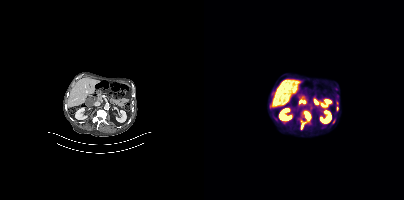
Coordinates are pixels of the whole 404×200 image, on the PET (right) panel. (showing 2 of 3 foci) PSMA-avid tumor lesion bounding box (x0,y0,x1,y1): [300,121,305,130]. Small PSMA-avid focus (2 to 4 PET voxels across) near (center x, center y): (337, 108). Paired axial CT (left) and PSMA PET (right), [18F]PSMA-1007 tracer. Acquired on Siemens Biograph mCT Flow 20. Slice position z = -1286 mm. PET matrix 200×200, 4.1 mm in-plane voxel size.